Technique: Left: CT. Right: PSMA PET, same axial level, 18F-PSMA tracer. slice 14 of 435. PET matrix 200×200, 4.1 mm in-plane voxel size.
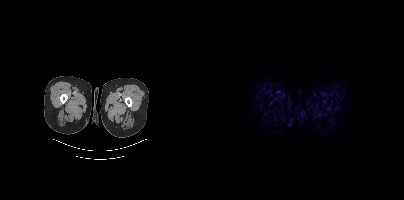
Findings: No tumor lesions annotated on this slice.